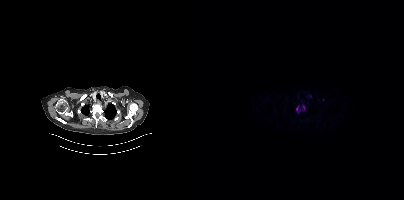
{"modality":"PSMA PET/CT","view":"axial","tracer":"[18F]PSMA-1007","image_size":[404,200],"boxes_on":"pet_panel","coord_format":"x0,y0,x1,y1","lesion_bboxes":[[301,108,305,110]]}